Left: CT. Right: PSMA PET, same axial level, [18F]PSMA-1007 tracer.
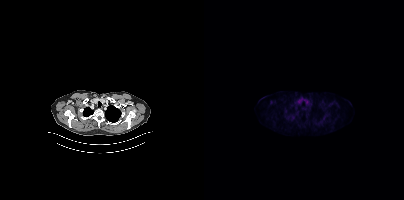
This slice has no annotated PSMA-avid lesion.